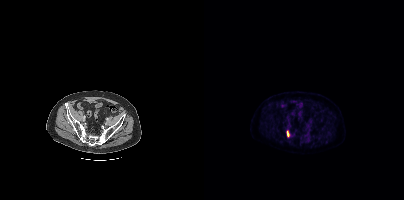
Coordinates are pixels of the whole 404×200 image, on the PET (right) panel. Small PSMA-avid focus (2 to 4 PET voxels across) near (center x, center y): (287, 133).